modality: PSMA PET/CT | tracer: [18F]PSMA-1007 | view: axial
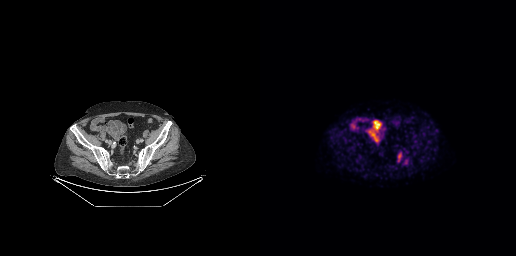
Coordinates are pixels of the whole 516×256 image, on the PET (right) panel. (showing 1 of 2 foci) PSMA-avid tumor lesion bounding box (x1, y1, x2, y2): x1=398 y1=153 x2=401 y2=161.